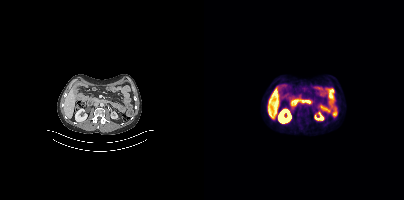
Findings: No tumor lesions annotated on this slice.
- Paired axial CT (left) and PSMA PET (right), [18F]PSMA-1007 tracer
- acquired on Siemens Biograph mCT Flow 20
- slice position z = -1246 mm
- PET matrix 200×200, 4.1 mm in-plane voxel size